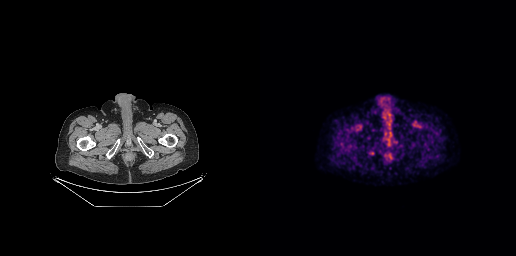
Coordinates are pixels of the whole 516×256 image, on the PET (right) panel. Small PSMA-avid focus (2 to 4 PET voxels across) near (center x, center y): (372, 153).